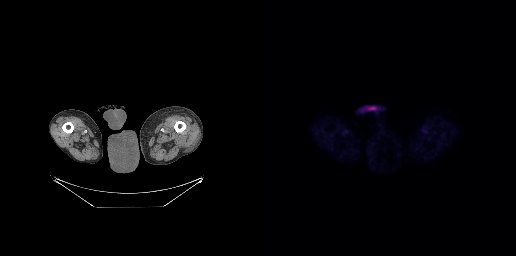
Two-panel axial: CT | PSMA PET, 18F tracer. No PSMA-avid tumor lesions on this slice.